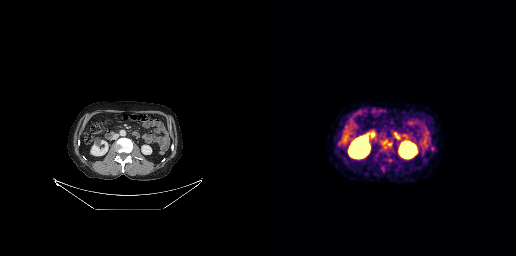
Coordinates are pixels of the whole 516×256 image, on the PET (right) panel. (showing 2 of 3 foci) Small PSMA-avid foci (2 to 4 PET voxels across) near (center x, center y): (389, 144); (384, 142). Left: CT. Right: PSMA PET, same axial level, [18F]PSMA-1007 tracer. Slice 121 of 263.